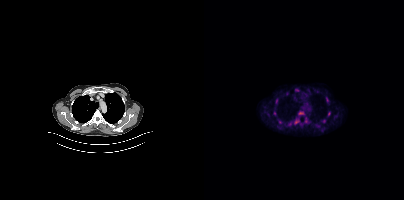
Technique: Paired axial CT (left) and PSMA PET (right), 18F-PSMA tracer. slice position z = -268 mm.
Findings: Coordinates are pixels of the whole 404×200 image, on the PET (right) panel. (showing 6 of 8 foci) PSMA-avid tumor lesion bounding boxes (x1, y1, x2, y2): x1=328 y1=111 x2=330 y2=116 | x1=326 y1=98 x2=328 y2=102. Small PSMA-avid foci (2 to 4 PET voxels across) near (center x, center y): (323, 120) | (317, 125) | (280, 122) | (274, 113).